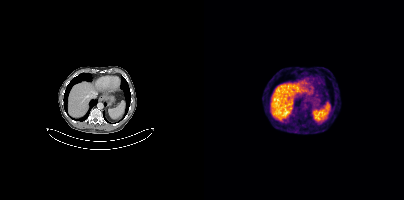
{"image_size":[404,200],"boxes_on":"pet_panel","coord_format":"x0,y0,x1,y1","psma_avid_lesions":false,"modality":"PSMA PET/CT","view":"axial","tracer":"[68Ga]Ga-PSMA-11"}